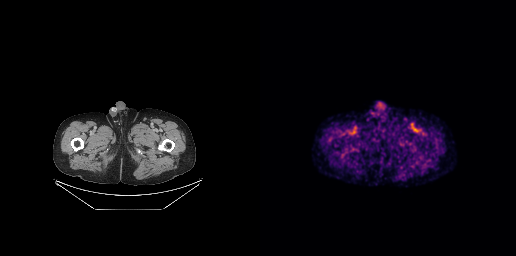
{"image_size":[516,256],"boxes_on":"pet_panel","coord_format":"x0,y0,x1,y1","psma_avid_lesions":false,"modality":"PSMA PET/CT","view":"axial","tracer":"[18F]PSMA-1007"}